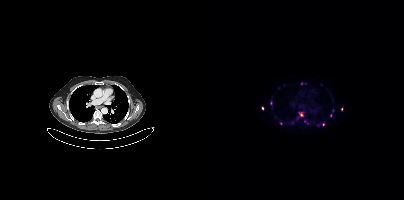
{"modality":"PSMA PET/CT","view":"axial","tracer":"68Ga","image_size":[404,200],"boxes_on":"pet_panel","coord_format":"x0,y0,x1,y1","partial":true,"lesion_bboxes":[],"small_foci_centers":[[341,109],[323,124],[330,115],[262,107],[301,114]]}